Two-panel axial: CT | PSMA PET, 68Ga tracer. Head region blanked for anonymization (face removed).
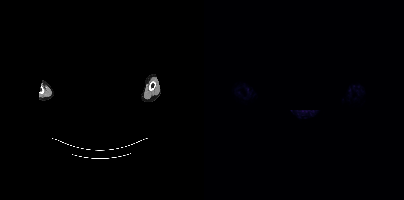
No tumor lesions annotated on this slice.